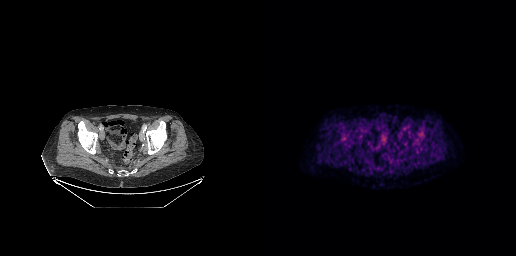
{"modality":"PSMA PET/CT","view":"axial","tracer":"[18F]PSMA-1007","image_size":[516,256],"boxes_on":"pet_panel","coord_format":"x0,y0,x1,y1","psma_avid_lesions":false}